Paired axial CT (left) and PSMA PET (right), 68Ga-PSMA tracer. Slice 199 of 263. PET matrix 256×256, 2.7 mm in-plane voxel size.
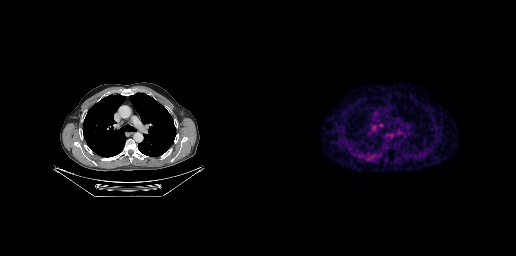
Coordinates are pixels of the whole 516×256 image, on the PET (right) panel. PSMA-avid tumor lesion bounding boxes (x0, y0)-(x1, y1): (378, 122)-(384, 128) | (372, 125)-(376, 130).